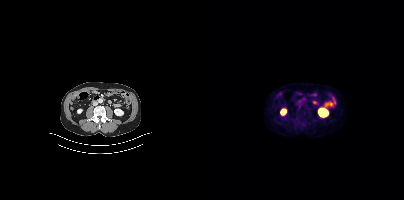
{"modality":"PSMA PET/CT","view":"axial","tracer":"68Ga","image_size":[404,200],"boxes_on":"pet_panel","coord_format":"x0,y0,x1,y1","psma_avid_lesions":false}